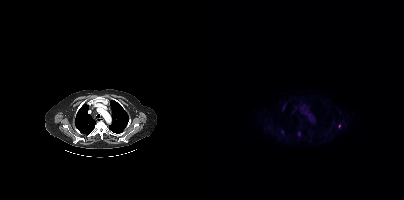
Two-panel axial: CT | PSMA PET, [18F]PSMA-1007 tracer. Slice 311 of 389. Only PSMA-avid lesion pieces thinner than 2 PET voxels on this slice (not listed).